Technique: Paired axial CT (left) and PSMA PET (right), 18F tracer. acquired on Siemens Biograph mCT Flow 20. slice position z = -334 mm.
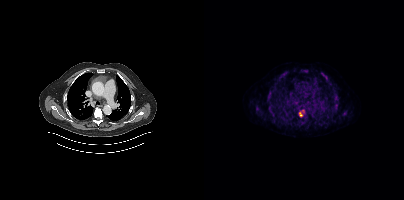
Findings: Coordinates are pixels of the whole 404×200 image, on the PET (right) panel. (showing 12 of 13 foci) PSMA-avid tumor lesion bounding boxes (x0,y0,x1,y1): [299,110,304,117], [267,94,271,99], [321,73,327,80], [334,97,338,102], [281,72,285,76], [269,110,274,114], [302,70,308,72], [331,117,332,121]. Small PSMA-avid foci (2 to 4 PET voxels across) near (center x, center y): (334, 110), (336, 105), (302, 122), (328, 117).